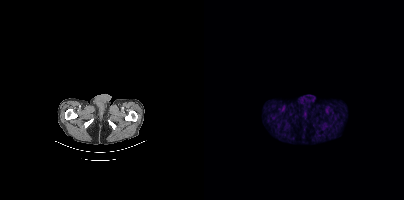
{"image_size":[404,200],"boxes_on":"pet_panel","coord_format":"x0,y0,x1,y1","psma_avid_lesions":false,"modality":"PSMA PET/CT","view":"axial","tracer":"18F"}